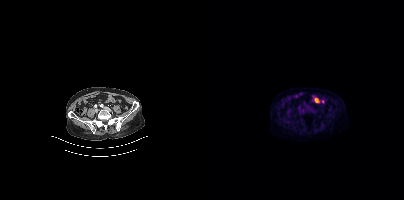
Only PSMA-avid lesion pieces thinner than 2 PET voxels on this slice (not listed).